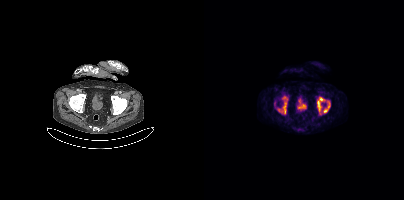
{"image_size":[404,200],"boxes_on":"pet_panel","coord_format":"x0,y0,x1,y1","lesion_bboxes":[[278,95,288,113],[317,97,325,114],[323,101,330,112]],"small_foci_centers":[[274,103]],"modality":"PSMA PET/CT","view":"axial","tracer":"18F"}